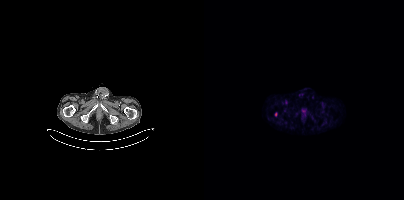
{"modality":"PSMA PET/CT","view":"axial","tracer":"[18F]PSMA-1007","image_size":[404,200],"boxes_on":"pet_panel","coord_format":"x0,y0,x1,y1","lesion_bboxes":[],"small_foci_centers":[[275,114]]}